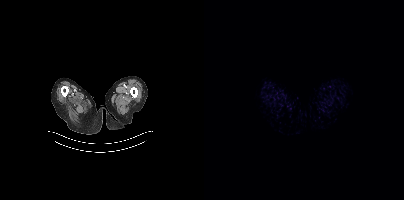
{"modality":"PSMA PET/CT","view":"axial","tracer":"[18F]PSMA-1007","image_size":[404,200],"boxes_on":"pet_panel","coord_format":"x0,y0,x1,y1","psma_avid_lesions":false}